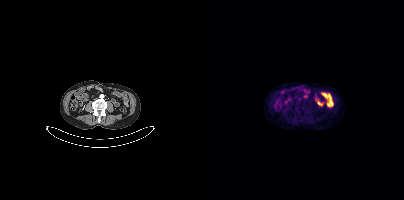
No PSMA-avid tumor lesions on this slice. Paired axial CT (left) and PSMA PET (right), [18F]PSMA-1007 tracer. Slice position z = -1482 mm.